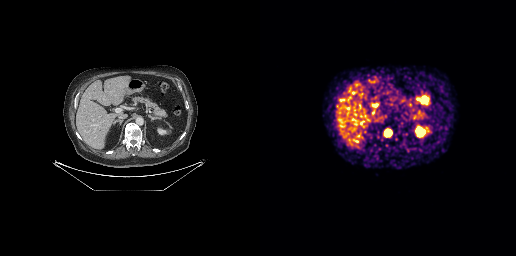
Coordinates are pixels of the whole 516×256 image, on the PET (right) panel. PSMA-avid tumor lesion bounding box (x1, y1, x2, y2): x1=385 y1=130 x2=391 y2=136.